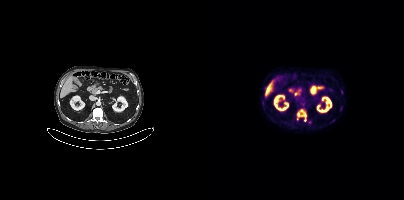
{"modality":"PSMA PET/CT","view":"axial","tracer":"18F","image_size":[404,200],"boxes_on":"pet_panel","coord_format":"x0,y0,x1,y1","partial":true,"lesion_bboxes":[[297,109,306,121]]}